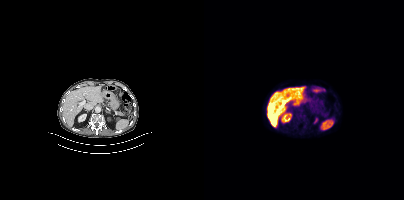
Technique: Two-panel axial: CT | PSMA PET, 18F-PSMA tracer. slice 221 of 421.
Findings: This slice has no annotated PSMA-avid lesion.